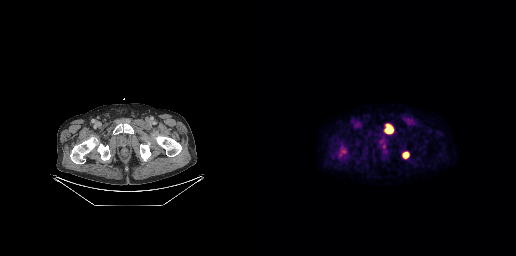
{"image_size":[516,256],"boxes_on":"pet_panel","coord_format":"x0,y0,x1,y1","lesion_bboxes":[[384,124,393,133],[402,152,409,158],[341,150,345,153]],"small_foci_centers":[[384,146],[340,154]],"modality":"PSMA PET/CT","view":"axial","tracer":"18F-PSMA"}